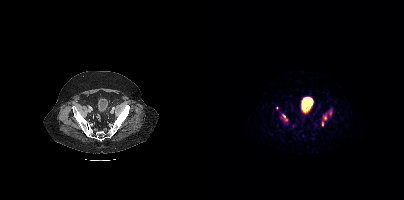
Findings: Coordinates are pixels of the whole 404×200 image, on the PET (right) panel. PSMA-avid tumor lesion bounding boxes (x0, y0)-(x1, y1): (321, 108)-(332, 125) | (282, 114)-(287, 120). Small PSMA-avid focus (2 to 4 PET voxels across) near (center x, center y): (276, 108).
- Paired axial CT (left) and PSMA PET (right), 68Ga-PSMA tracer
- acquired on Siemens Biograph mCT Flow 20
- slice position z = 367 mm
- PET matrix 200×200, 4.1 mm in-plane voxel size